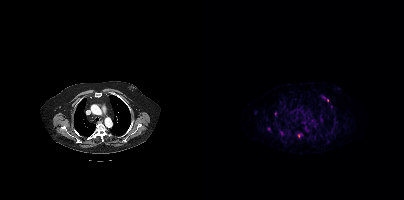
Coordinates are pixels of the whole 404×200 image, on the PET (right) panel. (showing 3 of 4 foci) PSMA-avid tumor lesion bounding box (x0,y0,x1,y1): [297,133,302,137]. Small PSMA-avid foci (2 to 4 PET voxels across) near (center x, center y): (327, 100), (324, 97).